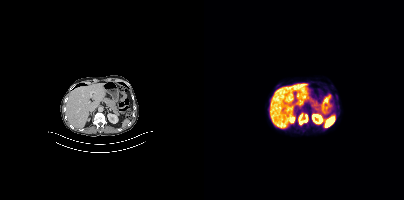
Coordinates are pixels of the whole 404×200 image, on the PET (right) panel. PSMA-avid tumor lesion bounding box (x0, y0)-(x1, y1): (298, 113)-(308, 124).